Two-panel axial: CT | PSMA PET, 18F tracer. Slice position z = -154 mm. PET matrix 200×200, 4.1 mm in-plane voxel size.
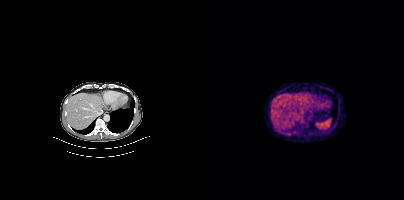
Coordinates are pixels of the whole 404×200 image, on the PET (right) panel. PSMA-avid tumor lesion bounding boxes (partial; 1 more focus not listed):
| # | x0 | y0 | x1 | y1 |
|---|---|---|---|---|
| 1 | 298 | 115 | 304 | 121 |